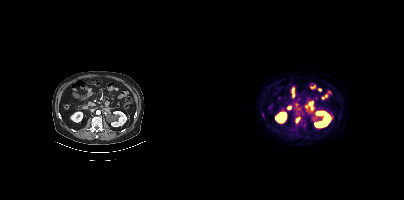
{"modality":"PSMA PET/CT","view":"axial","tracer":"18F","image_size":[404,200],"boxes_on":"pet_panel","coord_format":"x0,y0,x1,y1","lesion_bboxes":[],"small_foci_centers":[[297,119]]}